Left: CT. Right: PSMA PET, same axial level, [68Ga]Ga-PSMA-11 tracer. Acquired on Siemens Biograph mCT Flow 20.
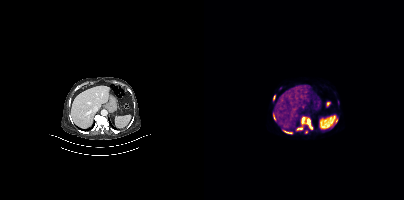
Coordinates are pixels of the whole 404×200 image, on the PET (right) panel. PSMA-avid tumor lesion bounding boxes (partial; 1 more focus not listed):
| # | x0 | y0 | x1 | y1 |
|---|---|---|---|---|
| 1 | 296 | 117 | 312 | 130 |
| 2 | 282 | 130 | 292 | 133 |
| 3 | 273 | 113 | 275 | 119 |
| 4 | 273 | 95 | 275 | 101 |
Small PSMA-avid foci (2 to 4 PET voxels across) near (center x, center y): (306, 131); (334, 124).